- Two-panel axial: CT | PSMA PET, 18F tracer
- slice position z = -961 mm
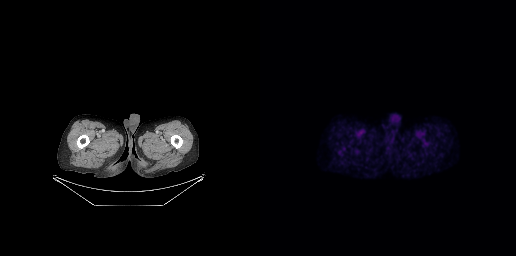
Findings: No PSMA-avid tumor lesions on this slice.